- Left: CT. Right: PSMA PET, same axial level, 18F tracer
- acquired on Siemens Biograph mCT Flow 20
- slice 366 of 452
- PET matrix 200×200, 4.1 mm in-plane voxel size
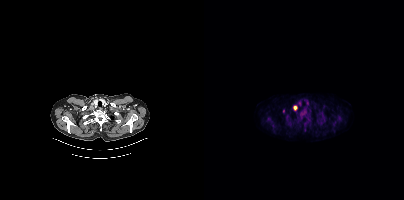
Findings: Coordinates are pixels of the whole 404×200 image, on the PET (right) panel. (showing 3 of 4 foci) PSMA-avid tumor lesion bounding boxes (x0,y0,x1,y1): [302,110,306,117], [293,106,297,110]. Small PSMA-avid focus (2 to 4 PET voxels across) near (center x, center y): (283, 110).